Paired axial CT (left) and PSMA PET (right), 68Ga-PSMA tracer. Acquired on Siemens Biograph mCT Flow 20. Slice position z = -898 mm. PET matrix 200×200, 4.1 mm in-plane voxel size. Face de-identified by blanking a block of the head.
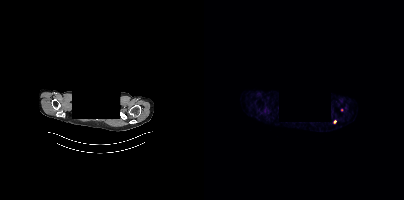
Coordinates are pixels of the whole 404×200 image, on the PET (right) panel. Small PSMA-avid focus (2 to 4 PET voxels across) near (center x, center y): (334, 121).